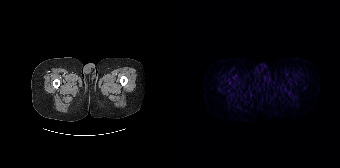
{"modality":"PSMA PET/CT","view":"axial","tracer":"68Ga-PSMA","image_size":[340,168],"boxes_on":"pet_panel","coord_format":"x0,y0,x1,y1","psma_avid_lesions":false}